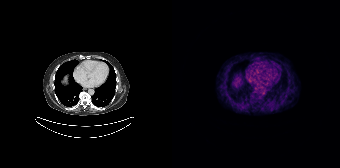
{"image_size":[340,168],"boxes_on":"pet_panel","coord_format":"x0,y0,x1,y1","psma_avid_lesions":false,"modality":"PSMA PET/CT","view":"axial","tracer":"[68Ga]Ga-PSMA-11"}